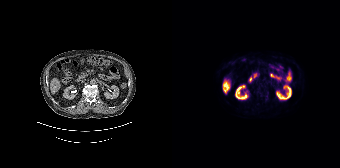
Findings: No PSMA-avid tumor lesions on this slice.
Technique: Paired axial CT (left) and PSMA PET (right), 18F-PSMA tracer. acquired on Siemens Biograph 64-4R TruePoint. slice position z = -996 mm. PET matrix 168×168, 4.1 mm in-plane voxel size.